- Paired axial CT (left) and PSMA PET (right), 18F-PSMA tracer
- acquired on Siemens Biograph mCT Flow 20
- slice 134 of 403
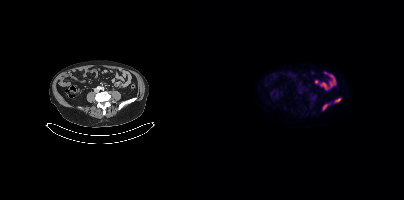
Findings: Coordinates are pixels of the whole 404×200 image, on the PET (right) panel. (showing 2 of 3 foci) PSMA-avid tumor lesion bounding boxes (x0, y0)-(x1, y1): (322, 104)-(327, 110) | (334, 98)-(340, 102).